Paired axial CT (left) and PSMA PET (right), 18F tracer.
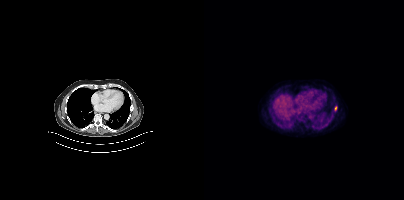
Coordinates are pixels of the whole 404×200 image, on the PET (right) panel. PSMA-avid tumor lesion bounding boxes:
| # | x0 | y0 | x1 | y1 |
|---|---|---|---|---|
| 1 | 334 | 106 | 337 | 111 |